Left: CT. Right: PSMA PET, same axial level, 18F tracer. Slice 178 of 423. PET matrix 200×200, 4.1 mm in-plane voxel size.
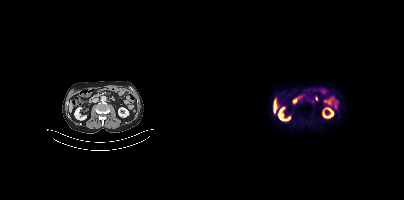
This slice has no annotated PSMA-avid lesion.